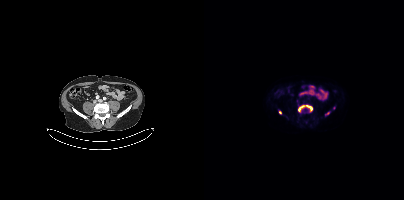
Paired axial CT (left) and PSMA PET (right), [18F]PSMA-1007 tracer. Coordinates are pixels of the whole 404×200 image, on the PET (right) panel. (showing 2 of 3 foci) PSMA-avid tumor lesion bounding box (x0, y0)-(x1, y1): (298, 105)-(312, 111). Small PSMA-avid focus (2 to 4 PET voxels across) near (center x, center y): (280, 112).